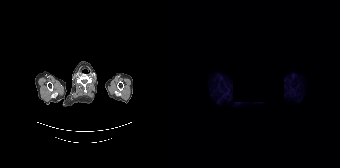
A rectangular privacy mask was applied before release.
This slice has no annotated PSMA-avid lesion.